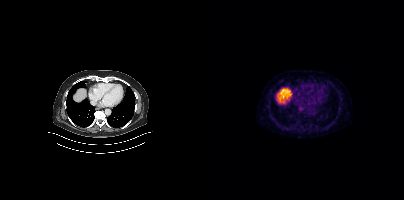
modality: PSMA PET/CT | tracer: [68Ga]Ga-PSMA-11 | view: axial | PET matrix: 200×200
No PSMA-avid tumor lesions on this slice.